modality: PSMA PET/CT | tracer: 18F | view: axial
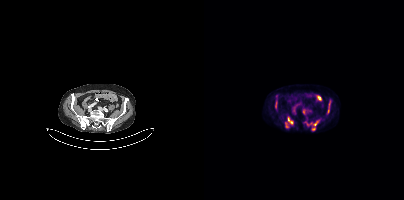
Coordinates are pixels of the whole 404×200 image, on the PET (right) panel. PSMA-avid tumor lesion bounding boxes (x0, y0)-(x1, y1): (288, 117)-(293, 124) / (327, 103)-(330, 113) / (285, 122)-(288, 127) / (275, 102)-(276, 107). Small PSMA-avid foci (2 to 4 PET voxels across) near (center x, center y): (315, 123) / (313, 128).